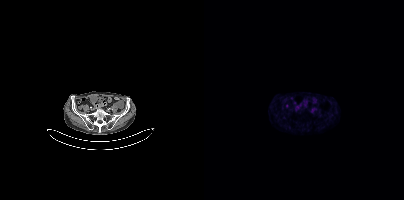
{"image_size":[404,200],"boxes_on":"pet_panel","coord_format":"x0,y0,x1,y1","psma_avid_lesions":false,"modality":"PSMA PET/CT","view":"axial","tracer":"18F"}